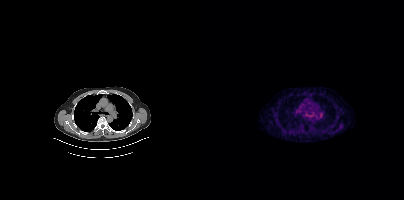
{"modality":"PSMA PET/CT","view":"axial","tracer":"68Ga","image_size":[404,200],"boxes_on":"pet_panel","coord_format":"x0,y0,x1,y1","psma_avid_lesions":false}